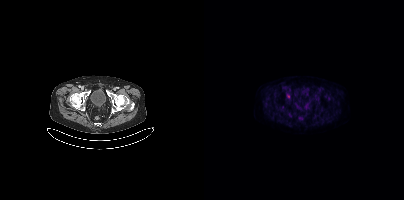
Coordinates are pixels of the whole 404×200 image, on the PET (right) panel. Small PSMA-avid focus (2 to 4 PET voxels across) near (center x, center y): (288, 97). Paired axial CT (left) and PSMA PET (right), [18F]PSMA-1007 tracer. Acquired on Siemens Biograph mCT Flow 20. Slice 70 of 387.